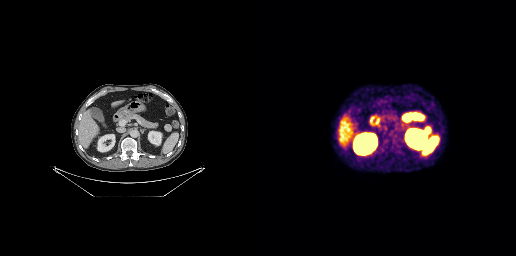
Findings: Coordinates are pixels of the whole 516×256 image, on the PET (right) panel. PSMA-avid tumor lesion bounding box (x0,y0,x1,y1): [424,127,430,134].
- Two-panel axial: CT | PSMA PET, 68Ga tracer
- acquired on GE Discovery 690
- slice position z = -591 mm